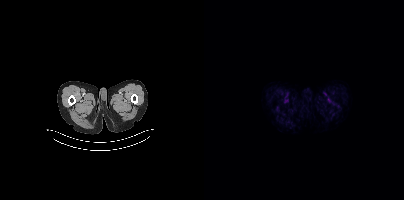
Paired axial CT (left) and PSMA PET (right), 18F tracer. Acquired on Siemens Biograph mCT Flow 20. Slice position z = -1037 mm. No tumor lesions annotated on this slice.